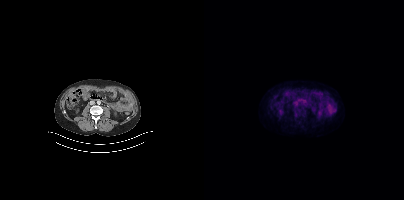
Left: CT. Right: PSMA PET, same axial level, [18F]PSMA-1007 tracer. No PSMA-avid tumor lesions on this slice.